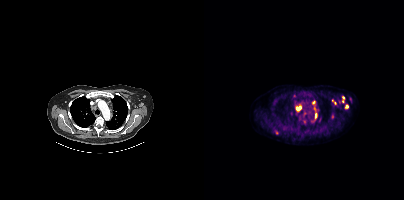
Coordinates are pixels of the whole 404×200 image, on the PET (right) panel. (showing 12 of 15 foci) PSMA-avid tumor lesion bounding boxes (x0, y0)-(x1, y1): (295, 106)-(301, 110) / (332, 100)-(338, 106) / (315, 113)-(316, 118). Small PSMA-avid foci (2 to 4 PET voxels across) near (center x, center y): (346, 106) / (313, 101) / (304, 113) / (294, 95) / (332, 116) / (343, 97) / (274, 102) / (304, 121) / (276, 132).